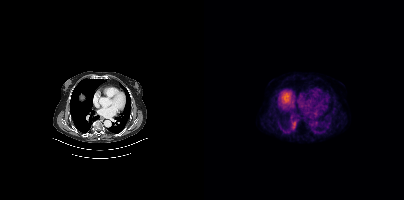
Findings: This slice has no annotated PSMA-avid lesion.
- Left: CT. Right: PSMA PET, same axial level, 18F-PSMA tracer